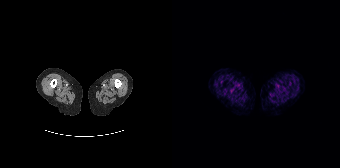
This slice has no annotated PSMA-avid lesion. Left: CT. Right: PSMA PET, same axial level, [68Ga]Ga-PSMA-11 tracer. Slice position z = -1774 mm. PET matrix 168×168, 4.1 mm in-plane voxel size.